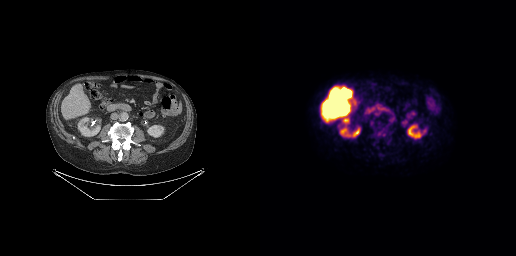
Coordinates are pixels of the whole 516×256 image, on the PET (right) panel. (showing 2 of 3 foci) Small PSMA-avid foci (2 to 4 PET voxels across) near (center x, center y): (380, 133) / (384, 134).